Two-panel axial: CT | PSMA PET, 18F tracer. Slice 50 of 391. PET matrix 200×200, 4.1 mm in-plane voxel size.
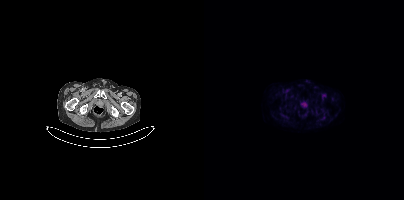
No PSMA-avid tumor lesions on this slice.